- Paired axial CT (left) and PSMA PET (right), 18F-PSMA tracer
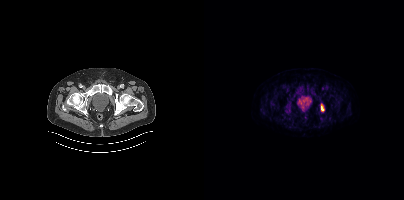
Findings: Coordinates are pixels of the whole 404×200 image, on the PET (right) panel. PSMA-avid tumor lesion bounding box (x1, y1, x2, y2): x1=320 y1=104 x2=324 y2=111.